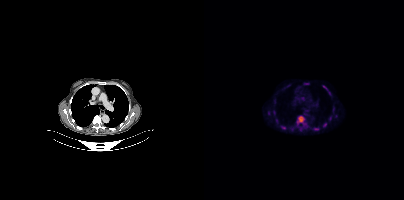
Coordinates are pixels of the whole 404×200 image, on the PET (right) panel. (showing 8 of 9 foci) PSMA-avid tumor lesion bounding boxes (x0, y0)-(x1, y1): (297, 116)-(304, 123); (323, 85)-(327, 90). Small PSMA-avid foci (2 to 4 PET voxels across) near (center x, center y): (274, 112); (268, 112); (283, 127); (316, 128); (329, 93); (325, 124).